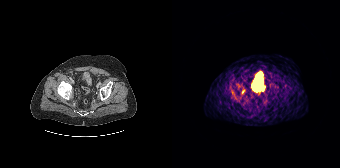
{"modality":"PSMA PET/CT","view":"axial","tracer":"[68Ga]Ga-PSMA-11","image_size":[340,168],"boxes_on":"pet_panel","coord_format":"x0,y0,x1,y1","partial":true,"lesion_bboxes":[],"small_foci_centers":[[243,91]]}